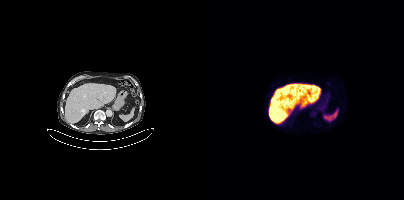
Negative for PSMA-avid disease on this slice.